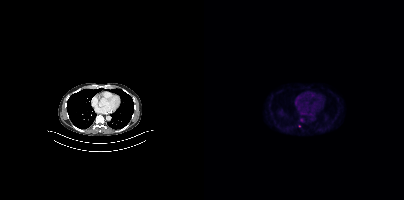
Coordinates are pixels of the whole 404×200 image, on the PET (right) panel. (showing 1 of 2 foci) Small PSMA-avid focus (2 to 4 PET voxels across) near (center x, center y): (299, 125). Paired axial CT (left) and PSMA PET (right), 18F-PSMA tracer.